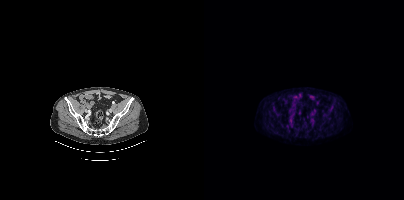
No PSMA-avid tumor lesions on this slice.